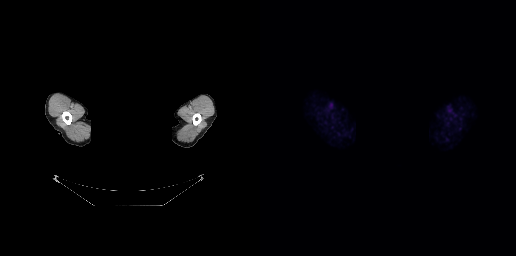
{"modality":"PSMA PET/CT","view":"axial","tracer":"18F","image_size":[516,256],"boxes_on":"pet_panel","coord_format":"x0,y0,x1,y1","redaction":"privacy mask over head","psma_avid_lesions":false}